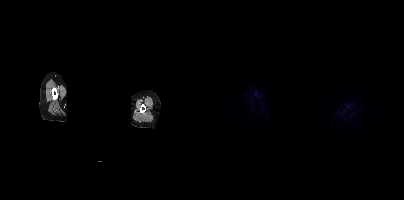
Head region blanked for anonymization (face removed). Paired axial CT (left) and PSMA PET (right), 68Ga tracer. Acquired on Siemens Biograph mCT Flow 20. Slice 396 of 444. This slice has no annotated PSMA-avid lesion.